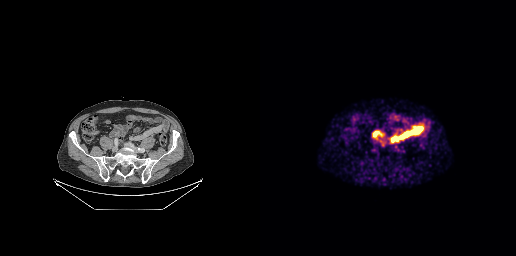
{"modality":"PSMA PET/CT","view":"axial","tracer":"68Ga","image_size":[516,256],"boxes_on":"pet_panel","coord_format":"x0,y0,x1,y1","psma_avid_lesions":false}